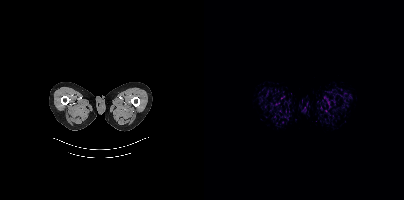
modality: PSMA PET/CT | tracer: [18F]PSMA-1007 | view: axial
No PSMA-avid tumor lesions on this slice.